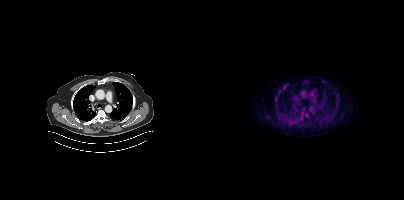
Findings: Coordinates are pixels of the whole 404×200 image, on the PET (right) panel. (showing 2 of 3 foci) PSMA-avid tumor lesion bounding box (x0,y0,x1,y1): [301,112,303,119]. Small PSMA-avid focus (2 to 4 PET voxels across) near (center x, center y): (306, 115).
- Left: CT. Right: PSMA PET, same axial level, 18F tracer
- acquired on Siemens Biograph mCT Flow 20
- slice 297 of 411